Left: CT. Right: PSMA PET, same axial level, 18F tracer. Acquired on Siemens Biograph mCT Flow 20.
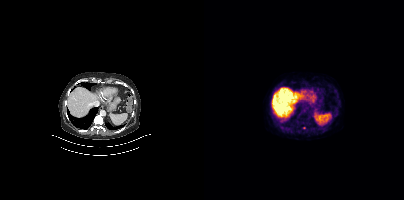
Coordinates are pixels of the whole 404×200 image, on the PET (right) panel. Small PSMA-avid focus (2 to 4 PET voxels across) near (center x, center y): (304, 127).